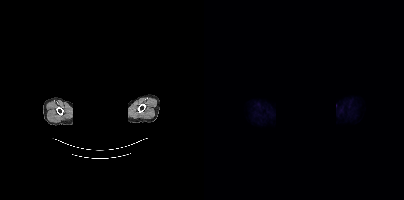
Left: CT. Right: PSMA PET, same axial level, 18F tracer. Slice position z = -922 mm. A rectangle over the head was blacked out to remove identifiable facial features. No PSMA-avid tumor lesions on this slice.